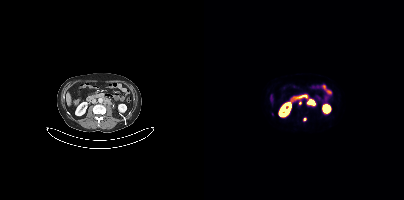
Paired axial CT (left) and PSMA PET (right), 68Ga-PSMA tracer. Coordinates are pixels of the whole 404×200 image, on the PET (right) panel. Small PSMA-avid foci (2 to 4 PET voxels across) near (center x, center y): (309, 101) | (304, 119) | (300, 102) | (272, 113).